- Paired axial CT (left) and PSMA PET (right), 18F-PSMA tracer
- acquired on Siemens Biograph mCT Flow 20
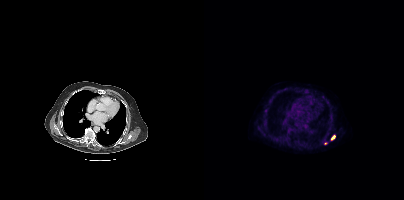
Findings: Coordinates are pixels of the whole 404×200 image, on the PET (right) panel. (showing 1 of 3 foci) PSMA-avid tumor lesion bounding box (x0,y0,x1,y1): [331,135,335,139].